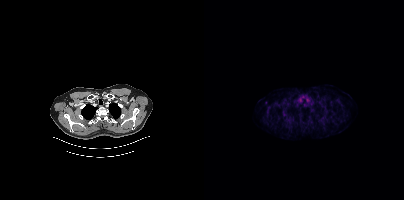
{"image_size":[404,200],"boxes_on":"pet_panel","coord_format":"x0,y0,x1,y1","psma_avid_lesions":false,"modality":"PSMA PET/CT","view":"axial","tracer":"68Ga"}